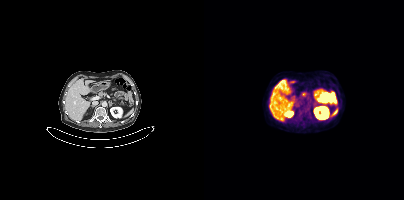
{"modality":"PSMA PET/CT","view":"axial","tracer":"18F","image_size":[404,200],"boxes_on":"pet_panel","coord_format":"x0,y0,x1,y1","psma_avid_lesions":false}